- Two-panel axial: CT | PSMA PET, 68Ga tracer
- PET matrix 168×168, 4.1 mm in-plane voxel size
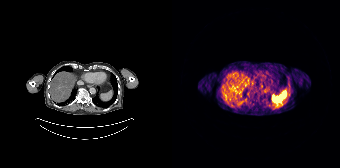
Findings: No PSMA-avid tumor lesions on this slice.